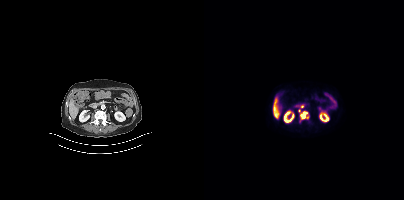
modality: PSMA PET/CT | tracer: 18F-PSMA | view: axial
Coordinates are pixels of the whole 404×200 image, on the PET (right) panel. (showing 3 of 4 foci) PSMA-avid tumor lesion bounding box (x0, y0)-(x1, y1): (300, 111)-(307, 118). Small PSMA-avid foci (2 to 4 PET voxels across) near (center x, center y): (302, 106); (307, 117).